Paired axial CT (left) and PSMA PET (right), [18F]PSMA-1007 tracer. Acquired on Siemens Biograph mCT Flow 20. Slice 355 of 433.
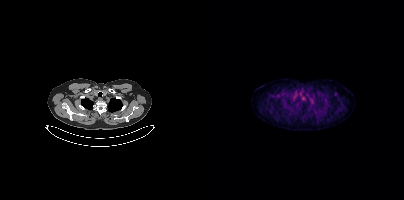
No tumor lesions annotated on this slice.